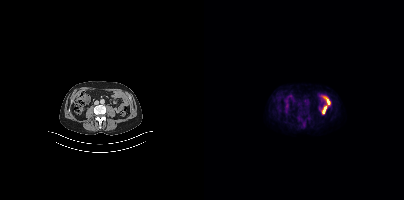
{"modality":"PSMA PET/CT","view":"axial","tracer":"[18F]PSMA-1007","image_size":[404,200],"boxes_on":"pet_panel","coord_format":"x0,y0,x1,y1","psma_avid_lesions":false}